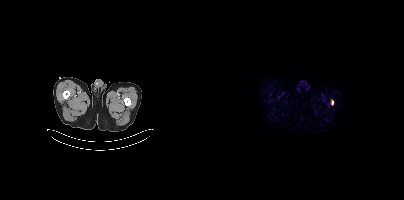
Two-panel axial: CT | PSMA PET, [18F]PSMA-1007 tracer. Acquired on Siemens Biograph mCT Flow 20. Slice 16 of 389. PET matrix 200×200, 4.1 mm in-plane voxel size. Coordinates are pixels of the whole 404×200 image, on the PET (right) panel. PSMA-avid tumor lesion bounding box (x0, y0)-(x1, y1): (331, 100)-(333, 105).